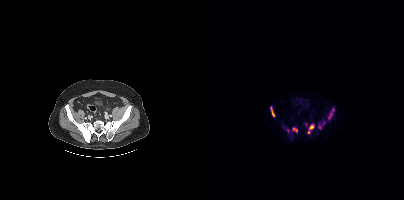
Left: CT. Right: PSMA PET, same axial level, 18F-PSMA tracer. Slice position z = -1388 mm.
Coordinates are pixels of the whole 404×200 image, on the PET (right) panel. PSMA-avid tumor lesion bounding boxes (partial; 2 more foci not listed):
| # | x0 | y0 | x1 | y1 |
|---|---|---|---|---|
| 1 | 307 | 124 | 314 | 133 |
| 2 | 328 | 108 | 334 | 119 |
| 3 | 270 | 106 | 274 | 116 |
| 4 | 292 | 127 | 297 | 132 |
Small PSMA-avid foci (2 to 4 PET voxels across) near (center x, center y): (320, 126); (287, 130).